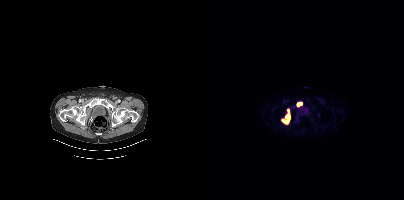
Coordinates are pixels of the whole 404×200 image, on the PET (right) panel. PSMA-avid tumor lesion bounding boxes:
| # | x0 | y0 | x1 | y1 |
|---|---|---|---|---|
| 1 | 282 | 109 | 289 | 123 |
| 2 | 297 | 102 | 302 | 106 |
Paired axial CT (left) and PSMA PET (right), 18F tracer. Acquired on Siemens Biograph mCT Flow 20. Slice position z = -1417 mm.